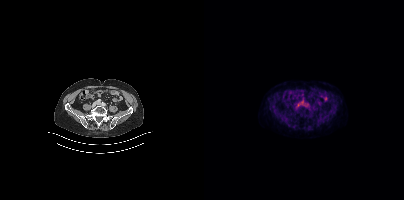
Findings: This slice has no annotated PSMA-avid lesion.
- Two-panel axial: CT | PSMA PET, 18F-PSMA tracer